Two-panel axial: CT | PSMA PET, [18F]PSMA-1007 tracer. Acquired on Siemens Biograph mCT Flow 20. Slice position z = -1338 mm.
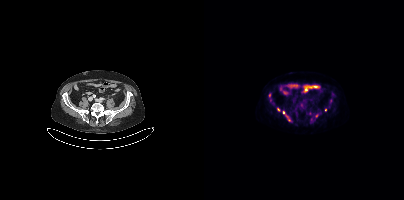
Coordinates are pixels of the whole 404×200 image, on the PET (right) panel. PSMA-avid tumor lesion bounding boxes:
| # | x0 | y0 | x1 | y1 |
|---|---|---|---|---|
| 1 | 269 | 93 | 270 | 97 |
Small PSMA-avid foci (2 to 4 PET voxels across) near (center x, center y): (278, 109); (325, 110); (283, 112); (287, 116); (316, 115); (289, 120).